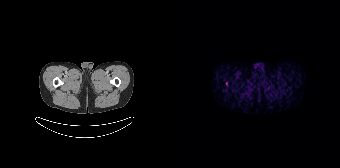
Only PSMA-avid lesion pieces thinner than 2 PET voxels on this slice (not listed).